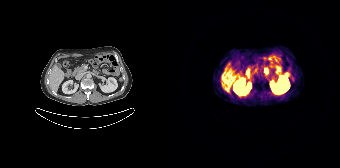
Two-panel axial: CT | PSMA PET, 68Ga tracer. Acquired on Siemens Biograph 64-4R TruePoint. Slice 102 of 195. PET matrix 168×168, 4.1 mm in-plane voxel size. This slice has no annotated PSMA-avid lesion.